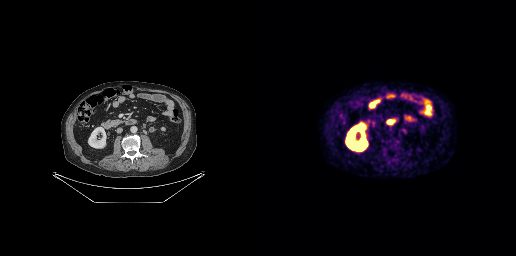
Paired axial CT (left) and PSMA PET (right), 18F-PSMA tracer. Slice 124 of 263. PET matrix 256×256, 2.7 mm in-plane voxel size. Negative for PSMA-avid disease on this slice.